Left: CT. Right: PSMA PET, same axial level, 18F tracer. Acquired on Siemens Biograph mCT Flow 20. PET matrix 200×200, 4.1 mm in-plane voxel size.
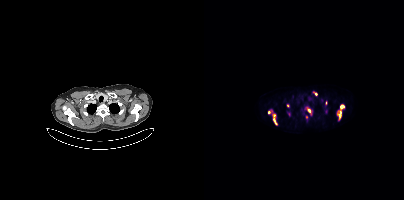
Coordinates are pixels of the whole 404×200 image, on the PET (right) panel. (showing 9 of 10 foci) PSMA-avid tumor lesion bounding boxes (x1, y1, x2, y2): x1=272 y1=113 x2=277 y2=124 / x1=337 y1=112 x2=341 y2=119 / x1=307 y1=110 x2=311 y2=115 / x1=340 y1=105 x2=344 y2=108. Small PSMA-avid foci (2 to 4 PET voxels across) near (center x, center y): (288, 105) / (269, 112) / (314, 93) / (289, 114) / (306, 117).